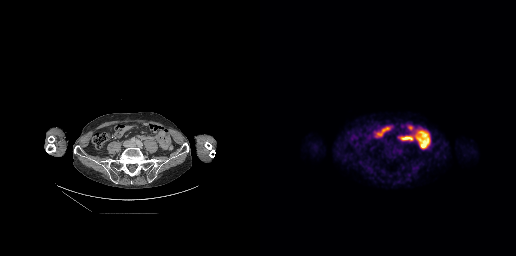
Findings: Coordinates are pixels of the whole 516×256 image, on the PET (right) panel. Small PSMA-avid focus (2 to 4 PET voxels across) near (center x, center y): (401, 150).
- Left: CT. Right: PSMA PET, same axial level, 18F tracer
- acquired on GE Discovery 690
- slice 95 of 263